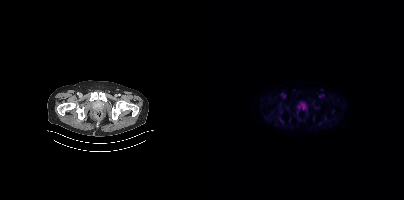
Paired axial CT (left) and PSMA PET (right), [18F]PSMA-1007 tracer. Slice position z = -1537 mm. Coordinates are pixels of the whole 404×200 image, on the PET (right) panel. PSMA-avid tumor lesion bounding box (x0,y0,x1,y1): [300,103,305,109].